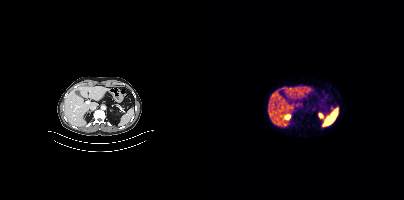
{"modality":"PSMA PET/CT","view":"axial","tracer":"68Ga-PSMA","image_size":[404,200],"boxes_on":"pet_panel","coord_format":"x0,y0,x1,y1","partial":true,"lesion_bboxes":[]}